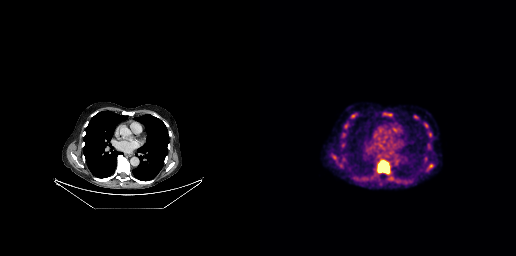
Technique: Left: CT. Right: PSMA PET, same axial level, [18F]PSMA-1007 tracer. slice 178 of 263. PET matrix 256×256, 2.7 mm in-plane voxel size.
Findings: Coordinates are pixels of the whole 516×256 image, on the PET (right) panel. PSMA-avid tumor lesion bounding boxes (x0, y0)-(x1, y1): (378, 160)-(389, 174); (333, 155)-(336, 159). Small PSMA-avid foci (2 to 4 PET voxels across) near (center x, center y): (391, 179); (343, 135); (342, 145); (390, 114).